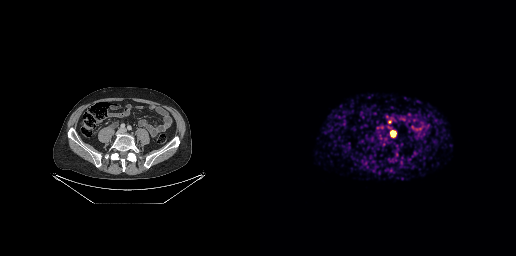
{"image_size":[516,256],"boxes_on":"pet_panel","coord_format":"x0,y0,x1,y1","lesion_bboxes":[],"small_foci_centers":[[389,121],[393,133]],"modality":"PSMA PET/CT","view":"axial","tracer":"[68Ga]Ga-PSMA-11"}